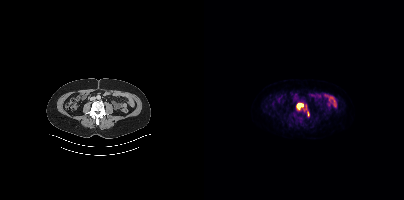
modality: PSMA PET/CT | tracer: 18F | view: axial
Coordinates are pixels of the whole 404×200 image, on the PET (right) panel. (showing 1 of 2 foci) PSMA-avid tumor lesion bounding box (x0, y0)-(x1, y1): (297, 103)-(303, 109).